Paired axial CT (left) and PSMA PET (right), 18F tracer.
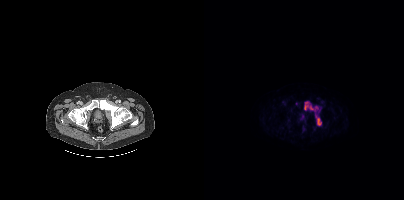
Coordinates are pixels of the whole 404×200 image, on the PET (right) panel. (showing 4 of 5 foci) PSMA-avid tumor lesion bounding boxes (x0,y0,x1,y1): [304,102,313,109], [316,116,321,125]. Small PSMA-avid foci (2 to 4 PET voxels across) near (center x, center y): (316, 108), (302, 116).